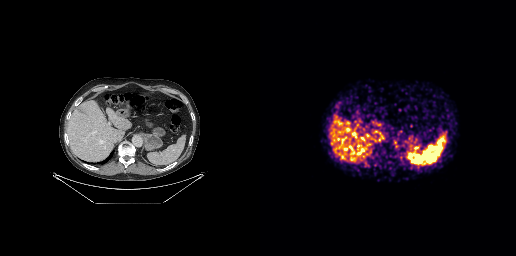
Technique: Left: CT. Right: PSMA PET, same axial level, 68Ga-PSMA tracer. acquired on GE Discovery 690.
Findings: No tumor lesions annotated on this slice.